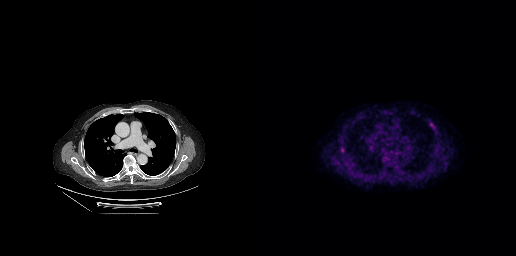
Coordinates are pixels of the whole 516×256 image, on the PET (right) panel. PSMA-avid tumor lesion bounding boxes (x1, y1, x2, y2): x1=343 y1=160 x2=350 y2=168; x1=340 y1=146 x2=344 y2=154; x1=429 y1=122 x2=435 y2=129.